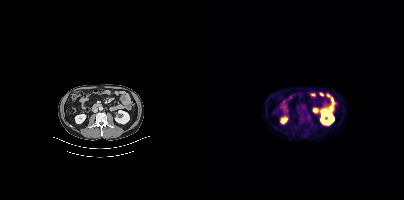
Paired axial CT (left) and PSMA PET (right), 18F tracer. PET matrix 200×200, 4.1 mm in-plane voxel size.
Coordinates are pixels of the whole 404×200 image, on the PET (right) panel. PSMA-avid tumor lesion bounding boxes:
| # | x0 | y0 | x1 | y1 |
|---|---|---|---|---|
| 1 | 299 | 113 | 311 | 123 |